Paired axial CT (left) and PSMA PET (right), 18F tracer.
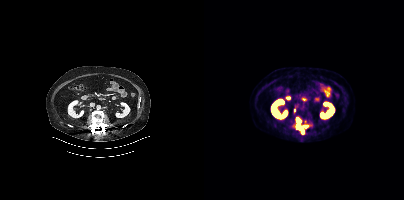
Coordinates are pixels of the whole 404×200 image, on the PET (right) panel. PSMA-avid tumor lesion bounding boxes (x0,y0,x1,y1): [296,118,301,124] [304,125,308,128]. Small PSMA-avid foci (2 to 4 PET voxels across) near (center x, center y): (298, 127) (302, 130) (294, 110).